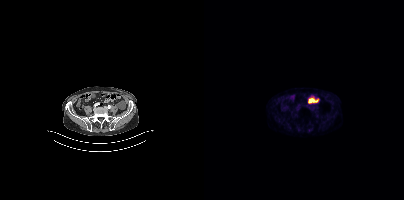
This slice has no annotated PSMA-avid lesion.
modality: PSMA PET/CT | tracer: 18F-PSMA | view: axial | PET matrix: 200×200